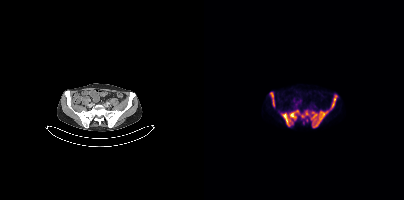
{"modality":"PSMA PET/CT","view":"axial","tracer":"18F","image_size":[404,200],"boxes_on":"pet_panel","coord_format":"x0,y0,x1,y1","lesion_bboxes":[[281,94,337,127],[270,92,274,106]],"small_foci_centers":[[306,120]]}